- Paired axial CT (left) and PSMA PET (right), 18F-PSMA tracer
- acquired on Siemens Biograph mCT Flow 20
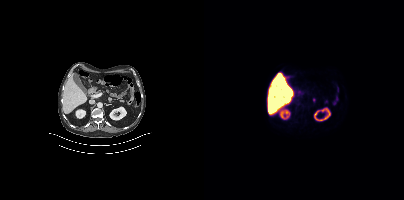
Findings: No PSMA-avid tumor lesions on this slice.